- Two-panel axial: CT | PSMA PET, 68Ga tracer
- privacy masking over the head, with the pixels inside a rectangle set to black
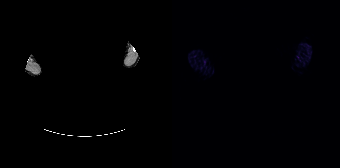
Findings: This slice has no annotated PSMA-avid lesion.